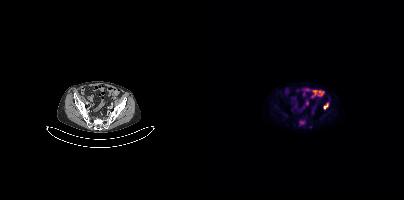
Technique: Paired axial CT (left) and PSMA PET (right), [18F]PSMA-1007 tracer. acquired on Siemens Biograph mCT Flow 20. PET matrix 200×200, 4.1 mm in-plane voxel size.
Findings: Coordinates are pixels of the whole 404×200 image, on the PET (right) panel. PSMA-avid tumor lesion bounding boxes (x1, y1, x2, y2): x1=299 y1=120 x2=305 y2=125 | x1=324 y1=103 x2=328 y2=108.